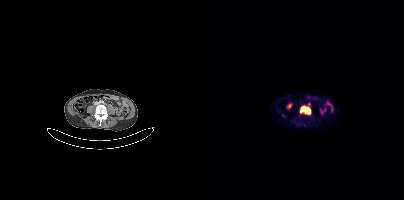
Coordinates are pixels of the whole 404×200 image, on the PET (right) panel. PSMA-avid tumor lesion bounding boxes:
| # | x0 | y0 | x1 | y1 |
|---|---|---|---|---|
| 1 | 300 | 106 | 310 | 114 |
Small PSMA-avid focus (2 to 4 PET voxels across) near (center x, center y): (309, 104).
Left: CT. Right: PSMA PET, same axial level, [68Ga]Ga-PSMA-11 tracer.